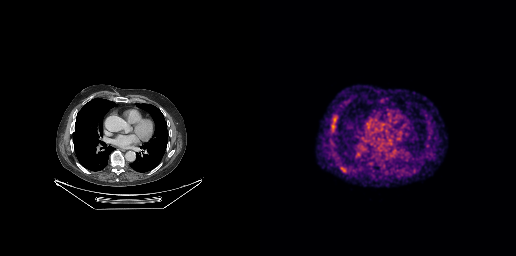
Two-panel axial: CT | PSMA PET, 18F tracer. PET matrix 256×256, 2.7 mm in-plane voxel size.
Coordinates are pixels of the whole 516×256 image, on the PET (right) panel. PSMA-avid tumor lesion bounding boxes:
| # | x0 | y0 | x1 | y1 |
|---|---|---|---|---|
| 1 | 331 | 117 | 337 | 127 |
| 2 | 340 | 166 | 345 | 172 |